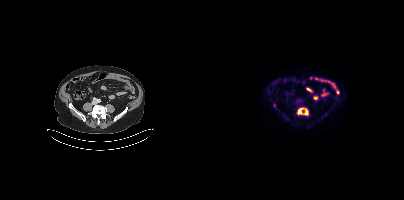
- Left: CT. Right: PSMA PET, same axial level, 18F-PSMA tracer
- acquired on Siemens Biograph mCT Flow 20
- PET matrix 200×200, 4.1 mm in-plane voxel size
Findings: Coordinates are pixels of the whole 404×200 image, on the PET (right) panel. PSMA-avid tumor lesion bounding box (x1, y1, x2, y2): x1=297 y1=107 x2=308 y2=115. Small PSMA-avid focus (2 to 4 PET voxels across) near (center x, center y): (325, 114).